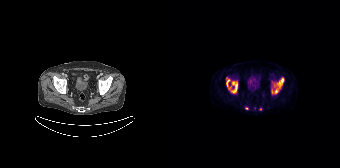
{"modality":"PSMA PET/CT","view":"axial","tracer":"[18F]PSMA-1007","image_size":[340,168],"boxes_on":"pet_panel","coord_format":"x0,y0,x1,y1","partial":true,"lesion_bboxes":[[271,77,284,93],[231,81,237,93],[226,78,231,89]],"small_foci_centers":[[246,108],[260,109]]}